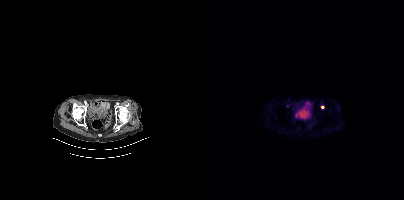
modality: PSMA PET/CT | tracer: 68Ga-PSMA | view: axial
Coordinates are pixels of the whole 404×200 image, on the PET (right) panel. Small PSMA-avid focus (2 to 4 PET voxels across) near (center x, center y): (322, 107).